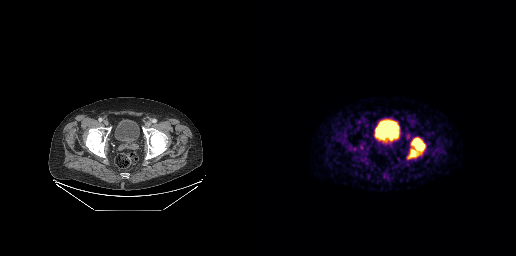
{"modality":"PSMA PET/CT","view":"axial","tracer":"68Ga","image_size":[516,256],"boxes_on":"pet_panel","coord_format":"x0,y0,x1,y1","lesion_bboxes":[[408,138,425,158]]}